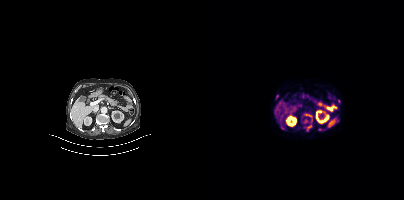
Coordinates are pixels of the whole 404×200 image, on the PET (right) panel. PSMA-avid tumor lesion bounding boxes (x0,y0,x1,y1): [304,126,311,130], [305,114,310,116], [276,95,278,99]. Small PSMA-avid foci (2 to 4 PET voxels across) near (center x, center y): (282, 128), (319, 129).
modality: PSMA PET/CT | tracer: 68Ga-PSMA | view: axial | PET matrix: 200×200